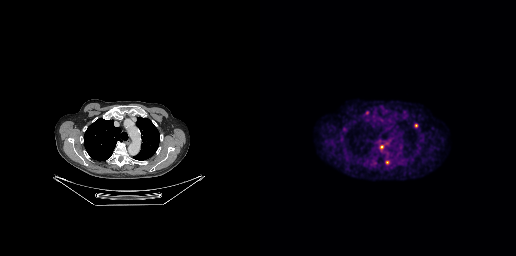
Technique: Left: CT. Right: PSMA PET, same axial level, 18F tracer. slice position z = -326 mm.
Findings: Coordinates are pixels of the whole 516×256 image, on the PET (right) panel. PSMA-avid tumor lesion bounding boxes (x0, y0)-(x1, y1): (379, 144)-(384, 150) / (385, 160)-(390, 164) / (414, 123)-(418, 127). Small PSMA-avid focus (2 to 4 PET voxels across) near (center x, center y): (366, 112).